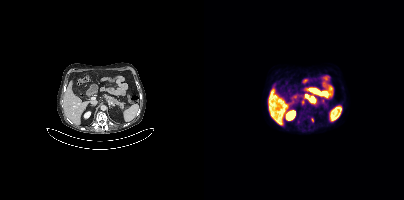
Coordinates are pixels of the whole 404×200 image, on the PET (right) panel. (showing 4 of 5 foci) PSMA-avid tumor lesion bounding box (x0,y0,x1,y1): [302,100,304,104]. Small PSMA-avid foci (2 to 4 PET voxels across) near (center x, center y): (323, 100), (312, 119), (299, 121).